Two-panel axial: CT | PSMA PET, 18F tracer. PET matrix 200×200, 4.1 mm in-plane voxel size.
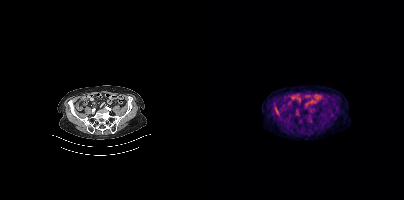
Coordinates are pixels of the whole 404×200 image, on the PET (right) panel. Small PSMA-avid focus (2 to 4 PET voxels across) near (center x, center y): (276, 110).